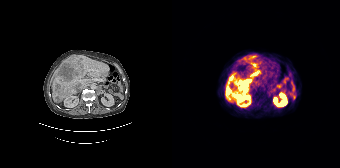
Two-panel axial: CT | PSMA PET, 68Ga tracer. Acquired on Siemens Biograph 64-4R TruePoint. Slice 102 of 195. Coordinates are pixels of the whole 340×168 image, on the PET (right) panel. PSMA-avid tumor lesion bounding boxes (x0,y0,x1,y1): [226,76,252,102], [251,63,261,77], [251,54,256,59], [240,57,244,61]. Small PSMA-avid focus (2 to 4 PET voxels across) near (center x, center y): (233, 73).